Technique: Two-panel axial: CT | PSMA PET, 18F tracer. acquired on Siemens Biograph mCT Flow 20. slice 140 of 435.
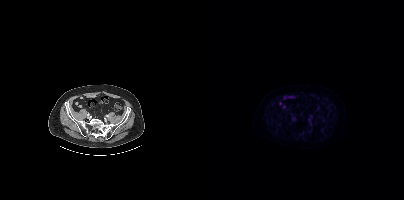
Findings: Negative for PSMA-avid disease on this slice.